Technique: Paired axial CT (left) and PSMA PET (right), 68Ga tracer. PET matrix 256×256, 2.7 mm in-plane voxel size.
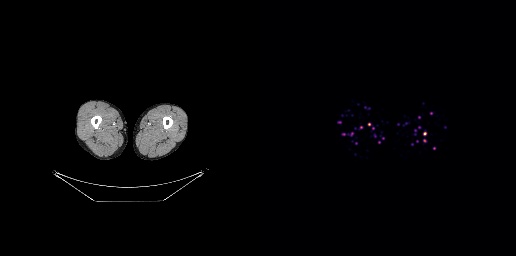
Findings: No PSMA-avid tumor lesions on this slice.